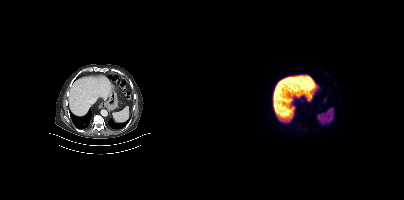
No PSMA-avid tumor lesions on this slice.